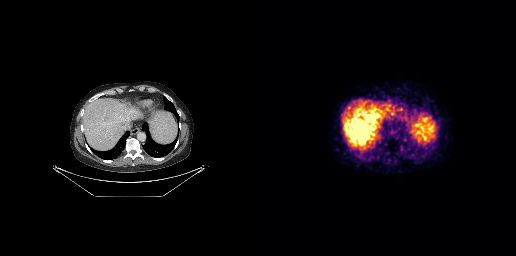
{"image_size":[516,256],"boxes_on":"pet_panel","coord_format":"x0,y0,x1,y1","psma_avid_lesions":false,"modality":"PSMA PET/CT","view":"axial","tracer":"[68Ga]Ga-PSMA-11"}